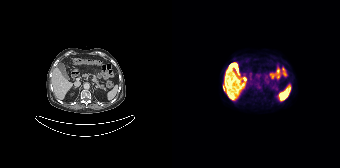
Paired axial CT (left) and PSMA PET (right), 18F tracer. Acquired on Siemens Biograph 64-4R TruePoint. Coordinates are pixels of the whole 340×168 image, on the PET (right) panel. PSMA-avid tumor lesion bounding box (x0, y0)-(x1, y1): (223, 85)-(226, 92).